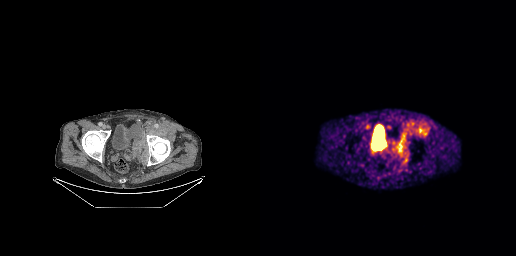
Findings: Coordinates are pixels of the whole 516×256 image, on the PET (right) panel. PSMA-avid tumor lesion bounding boxes (x1, y1, x2, y2): x1=393 y1=136 x2=406 y2=155; x1=415 y1=124 x2=427 y2=135.
Technique: Left: CT. Right: PSMA PET, same axial level, [68Ga]Ga-PSMA-11 tracer. acquired on GE Discovery 690. PET matrix 256×256, 2.7 mm in-plane voxel size.